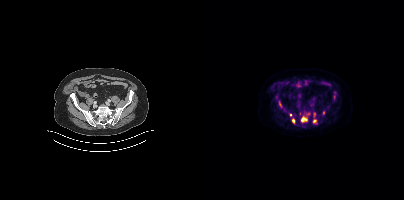
modality: PSMA PET/CT | tracer: [18F]PSMA-1007 | view: axial | PET matrix: 200×200
Coordinates are pixels of the whole 404×200 image, on the PET (right) panel. (showing 9 of 11 foci) PSMA-avid tumor lesion bounding boxes (x0,y0,x1,y1): [301,116,307,122], [313,119,316,123], [313,112,316,116], [292,118,294,123], [279,101,281,107], [333,95,335,99]. Small PSMA-avid foci (2 to 4 PET voxels across) near (center x, center y): (323, 113), (334, 92), (290, 114).